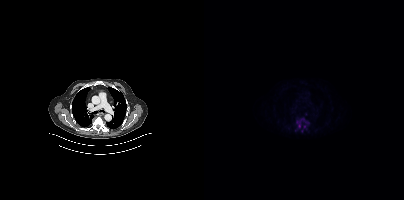
Coordinates are pixels of the whole 404×200 image, on the PET (right) panel. PSMA-avid tumor lesion bounding box (x0,y0,x1,y1): [296,118,309,128]. Small PSMA-avid focus (2 to 4 PET voxels across) near (center x, center y): (301, 130).
modality: PSMA PET/CT | tracer: [18F]PSMA-1007 | view: axial | PET matrix: 200×200